Two-panel axial: CT | PSMA PET, 18F-PSMA tracer. Slice position z = -1092 mm. PET matrix 200×200, 4.1 mm in-plane voxel size.
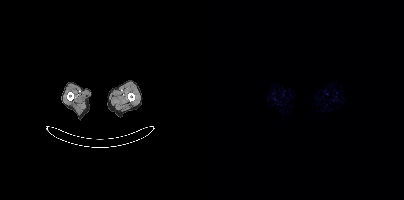
Negative for PSMA-avid disease on this slice.